modality: PSMA PET/CT | tracer: 18F | view: axial
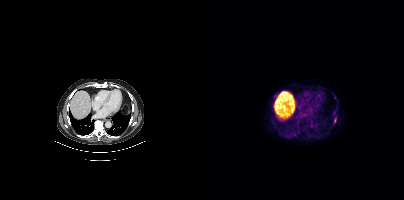
Coordinates are pixels of the whole 404×200 image, on the PET (right) panel. PSMA-avid tumor lesion bounding box (x0, y0)-(x1, y1): (334, 117)-(336, 123).